Technique: Two-panel axial: CT | PSMA PET, 18F tracer.
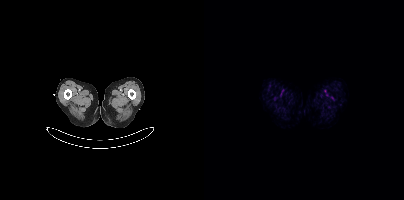
Findings: No PSMA-avid tumor lesions on this slice.